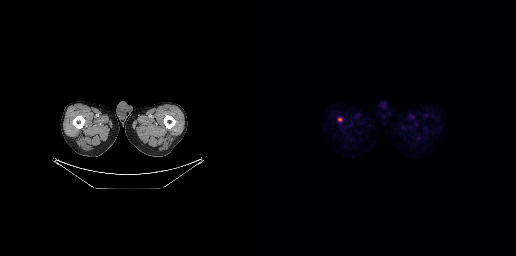
Coordinates are pixels of the whole 516×256 image, on the PET (right) panel. PSMA-avid tumor lesion bounding box (x1, y1, x2, y2): x1=338 y1=118 x2=342 y2=121.